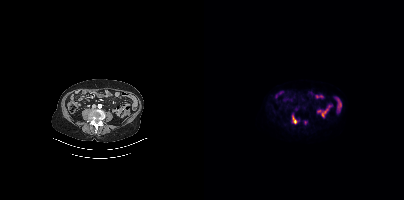
Findings: Coordinates are pixels of the whole 404×200 image, on the PET (right) panel. PSMA-avid tumor lesion bounding box (x1, y1, x2, y2): x1=292 y1=114 x2=299 y2=124. Small PSMA-avid focus (2 to 4 PET voxels across) near (center x, center y): (305, 122).
Technique: Left: CT. Right: PSMA PET, same axial level, 18F tracer.